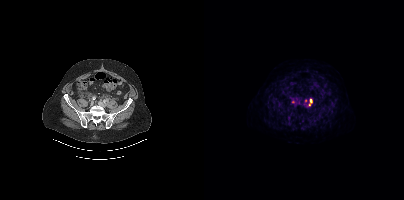
Coordinates are pixels of the whole 404×200 image, on the PET (right) panel. PSMA-avid tumor lesion bounding box (x0, y0)-(x1, y1): (309, 100)-(312, 105). Small PSMA-avid foci (2 to 4 PET voxels across) near (center x, center y): (293, 101) / (305, 100).
modality: PSMA PET/CT | tracer: 18F | view: axial | PET matrix: 200×200